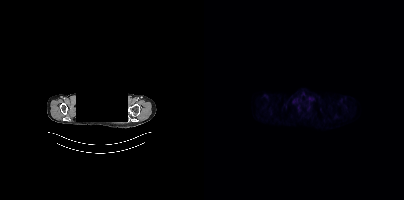
{"modality":"PSMA PET/CT","view":"axial","tracer":"[18F]PSMA-1007","image_size":[404,200],"boxes_on":"pet_panel","coord_format":"x0,y0,x1,y1","deidentification":"head region blanked (face removed)","psma_avid_lesions":false}